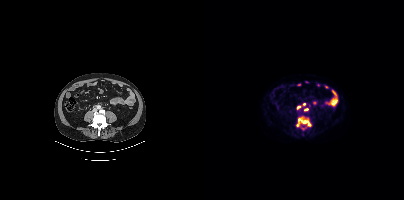
Coordinates are pixels of the whole 404×200 image, on the PET (right) panel. PSMA-avid tumor lesion bounding boxes (x1, y1, x2, y2): x1=296 y1=117 x2=311 y2=126 | x1=304 y1=108 x2=308 y2=111 | x1=297 y1=105 x2=301 y2=109. Small PSMA-avid focus (2 to 4 PET voxels across) near (center x, center y): (304, 104).
modality: PSMA PET/CT | tracer: 18F-PSMA | view: axial